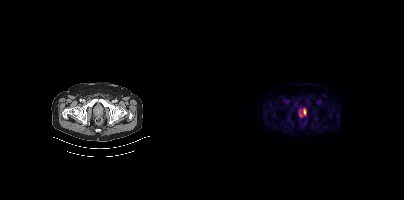
No tumor lesions annotated on this slice.